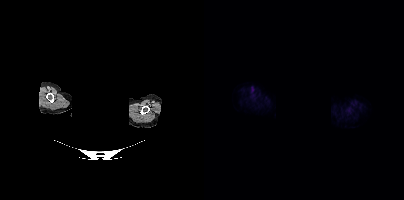
Two-panel axial: CT | PSMA PET, [18F]PSMA-1007 tracer. Acquired on Siemens Biograph mCT Flow 20. A rectangular block over the head has been blanked out for de-identification. This slice has no annotated PSMA-avid lesion.